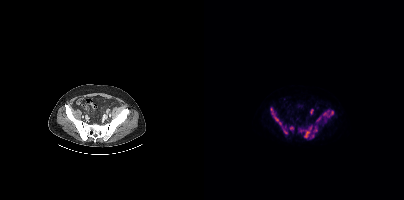
{"modality":"PSMA PET/CT","view":"axial","tracer":"18F","image_size":[404,200],"boxes_on":"pet_panel","coord_format":"x0,y0,x1,y1","lesion_bboxes":[[323,110,333,117],[304,131,309,137],[274,116,281,124],[316,117,321,121],[271,108,273,114]],"small_foci_centers":[[315,130],[291,128],[285,131],[310,128]]}